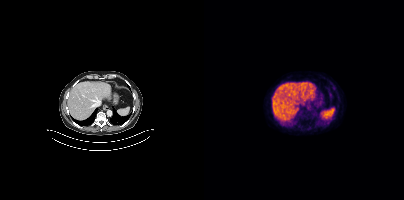
Findings: Negative for PSMA-avid disease on this slice.
- Left: CT. Right: PSMA PET, same axial level, 68Ga tracer
- PET matrix 200×200, 4.1 mm in-plane voxel size